Left: CT. Right: PSMA PET, same axial level, [18F]PSMA-1007 tracer. Slice 88 of 963.
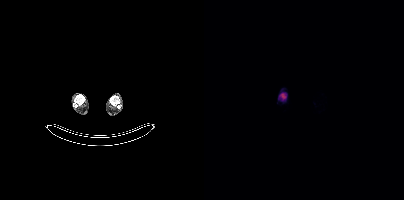
Coordinates are pixels of the whole 404×200 image, on the PET (right) panel. PSMA-avid tumor lesion bounding box (x1, y1, x2, y2): x1=281 y1=93 x2=285 y2=98.